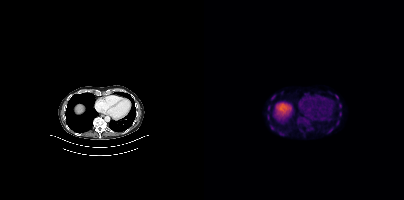
{"image_size":[404,200],"boxes_on":"pet_panel","coord_format":"x0,y0,x1,y1","lesion_bboxes":[[270,125,273,129],[339,103,341,108],[267,106,270,110],[339,112,341,116]],"small_foci_centers":[[273,96]],"modality":"PSMA PET/CT","view":"axial","tracer":"18F"}